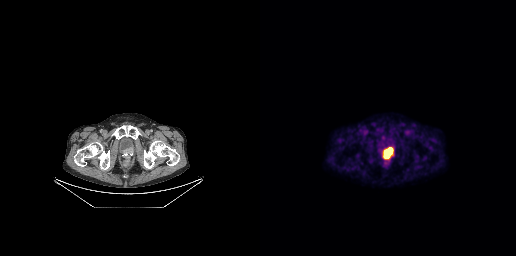
Coordinates are pixels of the whole 516×256 image, on the PET (right) panel. PSMA-avid tumor lesion bounding box (x1, y1, x2, y2): x1=384 y1=147 x2=392 y2=158.